Paired axial CT (left) and PSMA PET (right), [18F]PSMA-1007 tracer. Slice position z = -275 mm. PET matrix 256×256, 2.7 mm in-plane voxel size.
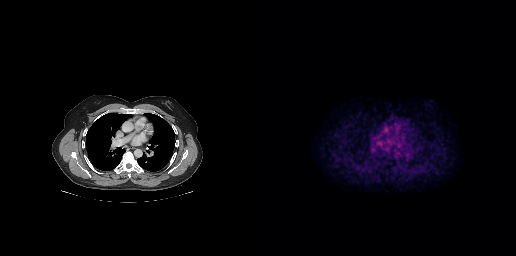
Negative for PSMA-avid disease on this slice.